Technique: Left: CT. Right: PSMA PET, same axial level, 18F-PSMA tracer. acquired on Siemens Biograph mCT Flow 20. slice 144 of 963. PET matrix 200×200, 4.1 mm in-plane voxel size.
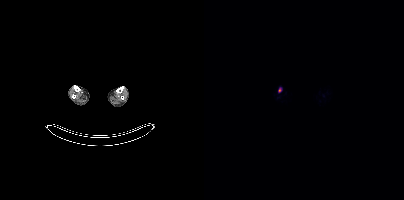
Findings: Coordinates are pixels of the whole 404×200 image, on the PET (right) panel. PSMA-avid tumor lesion bounding box (x0,y0,x1,y1): [278,88,281,92].